modality: PSMA PET/CT | tracer: [18F]PSMA-1007 | view: axial | PET matrix: 256×256
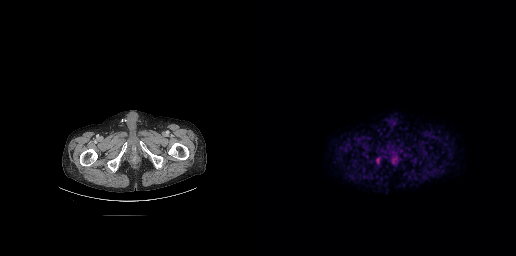
Coordinates are pixels of the whole 516×256 image, on the PET (right) panel. PSMA-avid tumor lesion bounding box (x1, y1, x2, y2): x1=389 y1=150 x2=400 y2=165. Small PSMA-avid focus (2 to 4 PET voxels across) near (center x, center y): (377, 160).